Left: CT. Right: PSMA PET, same axial level, 18F-PSMA tracer. Slice 12 of 407. PET matrix 200×200, 4.1 mm in-plane voxel size.
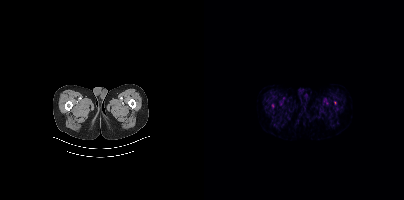
This slice has no annotated PSMA-avid lesion.